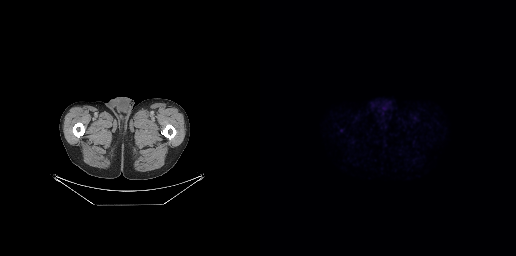
This slice has no annotated PSMA-avid lesion.
modality: PSMA PET/CT | tracer: 18F | view: axial | PET matrix: 256×256